Left: CT. Right: PSMA PET, same axial level, 18F tracer. Acquired on Siemens Biograph mCT Flow 20. PET matrix 200×200, 4.1 mm in-plane voxel size.
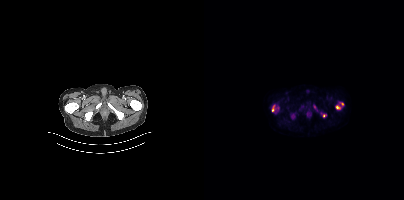
Coordinates are pixels of the whole 404×200 image, on the PET (right) panel. PSMA-avid tumor lesion bounding boxes (x0, y0)-(x1, y1): (336, 105)-(340, 109) / (272, 104)-(278, 111) / (291, 114)-(295, 118) / (314, 105)-(317, 111). Small PSMA-avid foci (2 to 4 PET voxels across) near (center x, center y): (324, 115) / (342, 104) / (275, 112).